Two-panel axial: CT | PSMA PET, 18F-PSMA tracer. Acquired on Siemens Biograph mCT Flow 20. PET matrix 200×200, 4.1 mm in-plane voxel size.
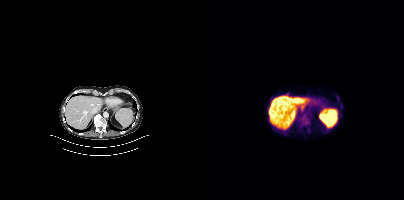
No tumor lesions annotated on this slice.